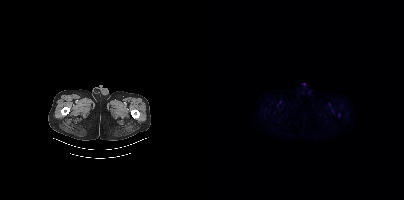
Negative for PSMA-avid disease on this slice. Paired axial CT (left) and PSMA PET (right), [18F]PSMA-1007 tracer. Slice 36 of 450.